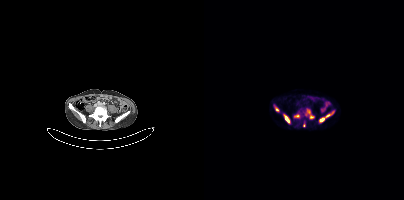
Technique: Paired axial CT (left) and PSMA PET (right), [68Ga]Ga-PSMA-11 tracer.
Findings: Coordinates are pixels of the whole 404×200 image, on the PET (right) panel. PSMA-avid tumor lesion bounding boxes (x1, y1, x2, y2): x1=284 y1=115 x2=289 y2=122 | x1=294 y1=114 x2=299 y2=117 | x1=320 y1=118 x2=324 y2=121 | x1=275 y1=106 x2=278 y2=110 | x1=326 y1=114 x2=330 y2=116. Small PSMA-avid foci (2 to 4 PET voxels across) near (center x, center y): (309, 111) | (303, 125) | (310, 116).